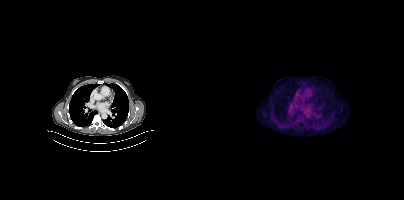
{"image_size":[404,200],"boxes_on":"pet_panel","coord_format":"x0,y0,x1,y1","psma_avid_lesions":false,"modality":"PSMA PET/CT","view":"axial","tracer":"[18F]PSMA-1007"}